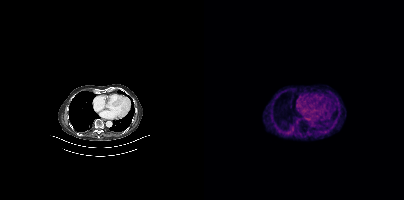
{"modality":"PSMA PET/CT","view":"axial","tracer":"68Ga","image_size":[404,200],"boxes_on":"pet_panel","coord_format":"x0,y0,x1,y1","psma_avid_lesions":false}